Technique: Left: CT. Right: PSMA PET, same axial level, 18F-PSMA tracer. slice 34 of 454.
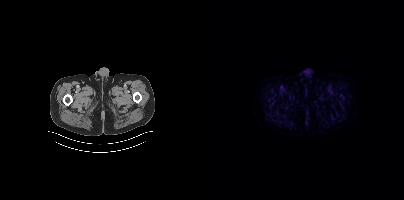
Findings: No PSMA-avid tumor lesions on this slice.